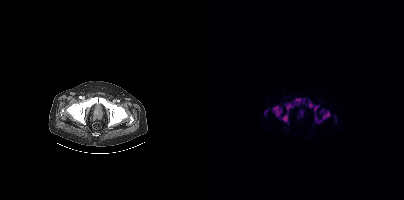
Coordinates are pixels of the whole 404×200 image, on the PET (right) panel. PSMA-avid tumor lesion bounding boxes (x0,y0,x1,y1): [286,98,305,111]; [315,111,329,123]; [273,106,281,116]; [282,115,287,121]; [311,105,319,111]; [306,100,310,105]; [264,110,267,115]. Small PSMA-avid focus (2 to 4 PET voxels across) near (center x, center y): (321, 110).